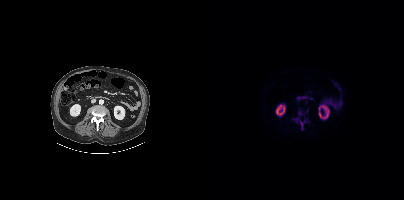
Technique: Paired axial CT (left) and PSMA PET (right), 18F tracer. acquired on Siemens Biograph mCT Flow 20. slice 174 of 423.
Findings: Coordinates are pixels of the whole 404×200 image, on the PET (right) panel. PSMA-avid tumor lesion bounding box (x0,y0,x1,y1): [300,121,305,129]. Small PSMA-avid foci (2 to 4 PET voxels across) near (center x, center y): (296, 119) (299, 113).